Technique: Paired axial CT (left) and PSMA PET (right), [18F]PSMA-1007 tracer. slice position z = -1398 mm. PET matrix 200×200, 4.1 mm in-plane voxel size.
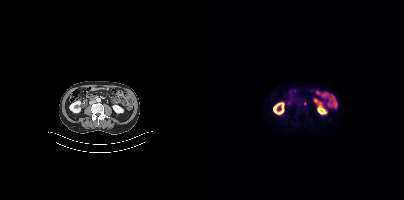
Findings: Only PSMA-avid lesion pieces thinner than 2 PET voxels on this slice (not listed).